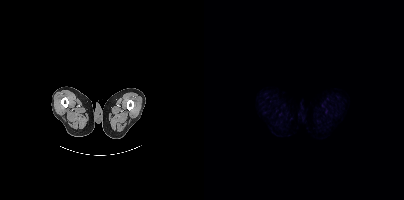
No PSMA-avid tumor lesions on this slice.